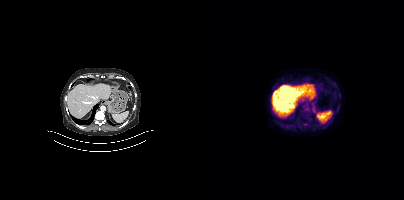
Paired axial CT (left) and PSMA PET (right), 18F tracer. Only PSMA-avid lesion pieces thinner than 2 PET voxels on this slice (not listed).